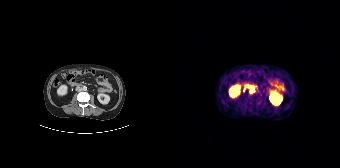
Coordinates are pixels of the whole 340×168 image, on the PET (right) panel. PSMA-avid tumor lesion bounding box (x0, y0)-(x1, y1): (246, 85)-(254, 93). Paired axial CT (left) and PSMA PET (right), 68Ga tracer.